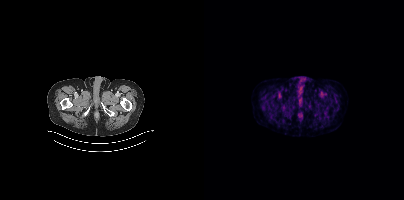
{"modality":"PSMA PET/CT","view":"axial","tracer":"18F-PSMA","image_size":[404,200],"boxes_on":"pet_panel","coord_format":"x0,y0,x1,y1","psma_avid_lesions":false}